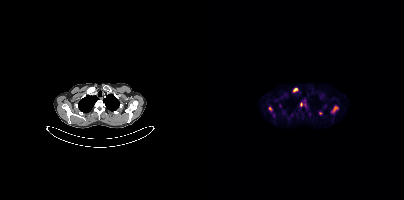
Coordinates are pixels of the whole 404×200 image, on the PET (right) panel. (showing 6 of 7 foci) PSMA-avid tumor lesion bounding boxes (x0,y0,x1,y1): [331,105,338,113] [292,87,298,92] [300,102,306,107] [268,106,272,111]. Small PSMA-avid foci (2 to 4 PET voxels across) near (center x, center y): (320, 113) (273, 115).